Technique: Paired axial CT (left) and PSMA PET (right), 18F tracer. acquired on Siemens Biograph mCT Flow 20. slice 188 of 462.
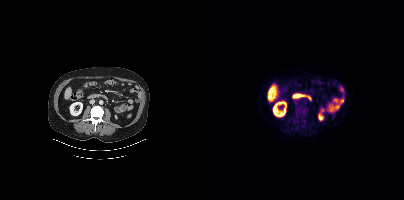
Findings: No tumor lesions annotated on this slice.